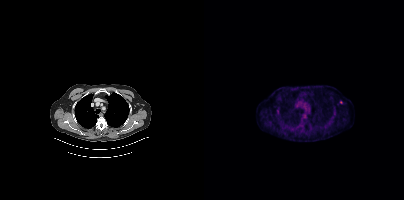
Coordinates are pixels of the whole 404×200 image, on the PET (right) panel. Small PSMA-avid focus (2 to 4 PET voxels across) near (center x, center y): (341, 102). Left: CT. Right: PSMA PET, same axial level, 18F-PSMA tracer. Acquired on Siemens Biograph mCT Flow 20. Slice position z = -290 mm. PET matrix 200×200, 4.1 mm in-plane voxel size.